Paired axial CT (left) and PSMA PET (right), 68Ga tracer. PET matrix 168×168, 4.1 mm in-plane voxel size.
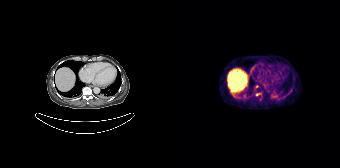
Coordinates are pixels of the whole 340×168 image, on the PET (right) panel. Small PSMA-avid foci (2 to 4 PET voxels across) near (center x, center y): (257, 94), (257, 85).